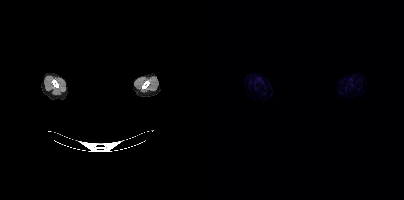
Paired axial CT (left) and PSMA PET (right), [18F]PSMA-1007 tracer. Slice position z = -800 mm. PET matrix 200×200, 4.1 mm in-plane voxel size. Privacy masking over the head, with the pixels inside a rectangle set to black. No PSMA-avid tumor lesions on this slice.